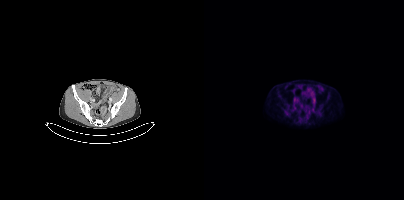
Coordinates are pixels of the whole 404×200 image, on the PET (right) panel. PSMA-avid tumor lesion bounding box (x1, y1, x2, y2): x1=285 y1=111 x2=289 y2=114.